- Left: CT. Right: PSMA PET, same axial level, 18F tracer
- acquired on Siemens Biograph mCT Flow 20
- PET matrix 200×200, 4.1 mm in-plane voxel size
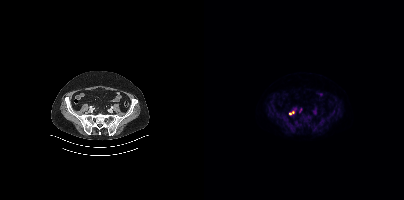
Findings: Coordinates are pixels of the whole 404×200 image, on the PET (right) panel. PSMA-avid tumor lesion bounding box (x1, y1, x2, y2): x1=289 y1=111 x2=294 y2=114.